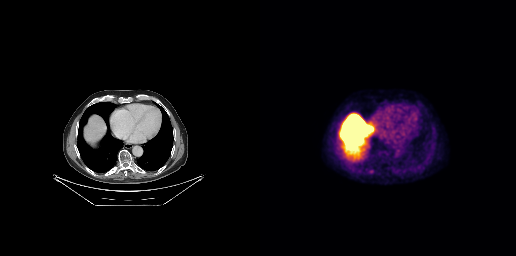
Coordinates are pixels of the whole 516×256 image, on the PET (right) panel. PSMA-avid tumor lesion bounding box (x1, y1, x2, y2): x1=368 y1=169 x2=373 y2=173. Two-panel axial: CT | PSMA PET, 18F-PSMA tracer.